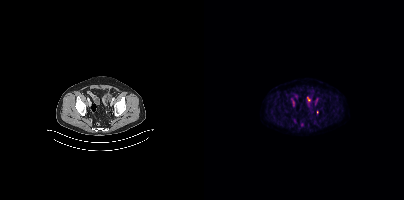
Coordinates are pixels of the whole 404×200 image, on the PET (right) panel. PSMA-avid tumor lesion bounding box (x0,y0,x1,y1): [293,118,296,122]. Small PSMA-avid foci (2 to 4 PET voxels across) near (center x, center y): (315, 122), (317, 112).